- Left: CT. Right: PSMA PET, same axial level, [68Ga]Ga-PSMA-11 tracer
- de-identified by setting a rectangular region to black
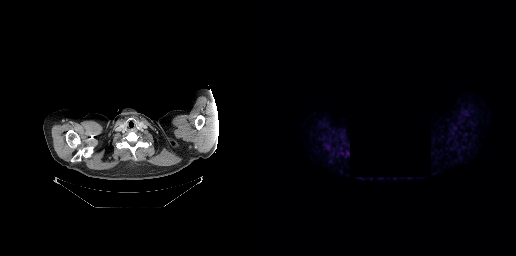
Findings: Negative for PSMA-avid disease on this slice.